Technique: Paired axial CT (left) and PSMA PET (right), 68Ga tracer. acquired on Siemens Biograph mCT Flow 20. slice position z = -1504 mm. PET matrix 200×200, 4.1 mm in-plane voxel size.
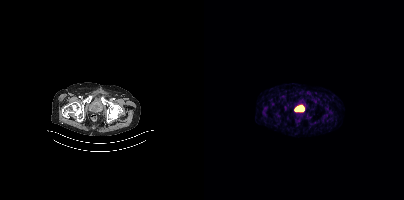
Findings: No tumor lesions annotated on this slice.